Two-panel axial: CT | PSMA PET, 18F tracer. Slice position z = -1664 mm.
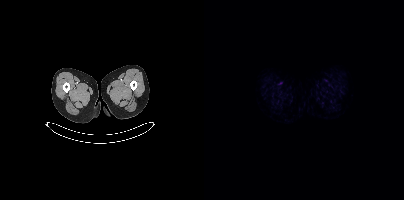
No PSMA-avid tumor lesions on this slice.